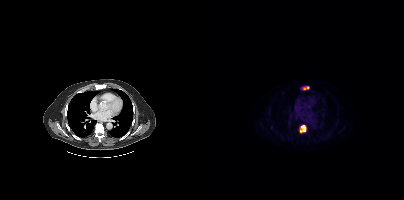
{"modality":"PSMA PET/CT","view":"axial","tracer":"18F","image_size":[404,200],"boxes_on":"pet_panel","coord_format":"x0,y0,x1,y1","lesion_bboxes":[[300,125,306,132],[303,86,309,89]],"small_foci_centers":[[271,127]]}